Paired axial CT (left) and PSMA PET (right), [18F]PSMA-1007 tracer. Acquired on Siemens Biograph mCT Flow 20. Slice 355 of 421. PET matrix 200×200, 4.1 mm in-plane voxel size.
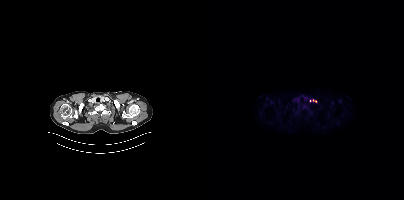
Only PSMA-avid lesion pieces thinner than 2 PET voxels on this slice (not listed).